Paired axial CT (left) and PSMA PET (right), 18F-PSMA tracer. PET matrix 200×200, 4.1 mm in-plane voxel size.
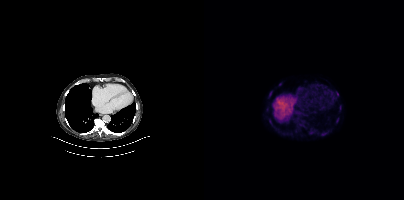
Coordinates are pixels of the whole 404×200 image, on the PET (right) panel. PSMA-avid tumor lesion bounding boxes (partial; 1 more focus not listed):
| # | x0 | y0 | x1 | y1 |
|---|---|---|---|---|
| 1 | 336 | 92 | 338 | 96 |
Small PSMA-avid foci (2 to 4 PET voxels across) near (center x, center y): (270, 95); (337, 119); (280, 84); (271, 124).